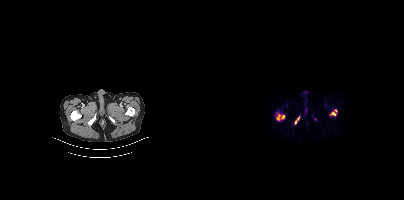
Coordinates are pixels of the whole 404×200 image, on the PET (right) panel. PSMA-avid tumor lesion bounding boxes (x1, y1, x2, y2): x1=294 y1=117 x2=299 y2=124 | x1=331 y1=112 x2=335 y2=115 | x1=277 y1=115 x2=279 y2=119. Small PSMA-avid foci (2 to 4 PET voxels across) near (center x, center y): (283, 116) | (335, 110).